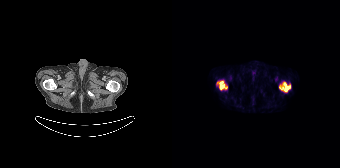
Coordinates are pixels of the whole 340×168 image, on the PET (right) panel. PSMA-avid tumor lesion bounding boxes (x1, y1, x2, y2): x1=279 y1=81 x2=290 y2=92 | x1=217 y1=81 x2=227 y2=89.